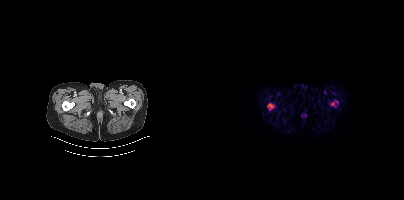
modality: PSMA PET/CT | tracer: [18F]PSMA-1007 | view: axial
Coordinates are pixels of the whole 404×200 image, on the PET (right) panel. (showing 2 of 3 foci) PSMA-avid tumor lesion bounding box (x1, y1, x2, y2): x1=267 y1=103 x2=275 y2=110. Small PSMA-avid focus (2 to 4 PET voxels across) near (center x, center y): (332, 103).